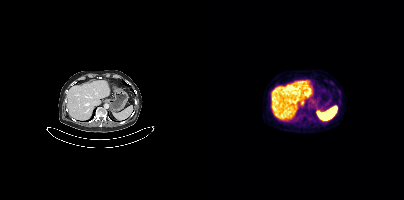
{"image_size":[404,200],"boxes_on":"pet_panel","coord_format":"x0,y0,x1,y1","psma_avid_lesions":false,"modality":"PSMA PET/CT","view":"axial","tracer":"[18F]PSMA-1007"}